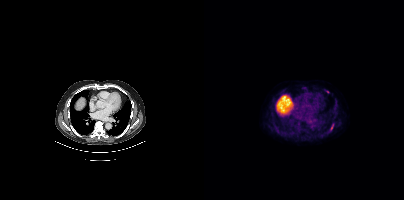
Paired axial CT (left) and PSMA PET (right), 18F-PSMA tracer. Slice position z = -1145 mm. Coordinates are pixels of the whole 404×200 image, on the PET (right) panel. PSMA-avid tumor lesion bounding box (x0,y0,x1,y1): [330,124,333,130]. Small PSMA-avid focus (2 to 4 PET voxels across) near (center x, center y): (327, 91).